Technique: Two-panel axial: CT | PSMA PET, 18F tracer. slice 115 of 263.
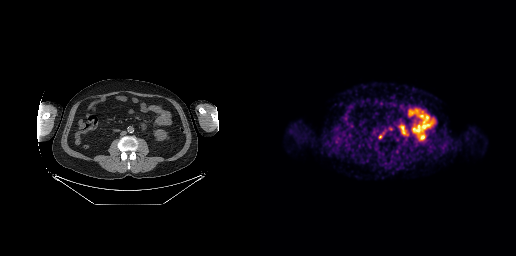
Findings: Coordinates are pixels of the whole 516×256 image, on the PET (right) panel. Small PSMA-avid focus (2 to 4 PET voxels across) near (center x, center y): (380, 136).